Two-panel axial: CT | PSMA PET, [18F]PSMA-1007 tracer. PET matrix 200×200, 4.1 mm in-plane voxel size.
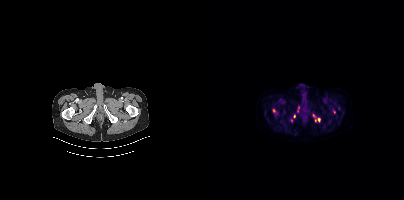
Coordinates are pixels of the whole 404×200 image, on the PET (right) panel. PSMA-avid tumor lesion bounding boxes (x0, y0)-(x1, y1): (315, 118)-(319, 121) | (297, 106)-(299, 112). Small PSMA-avid foci (2 to 4 PET voxels across) near (center x, center y): (314, 115) | (274, 110) | (291, 120) | (334, 112) | (294, 116).